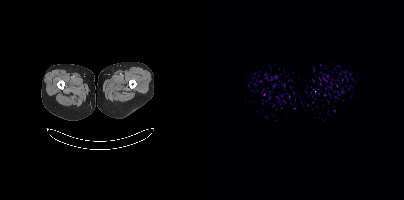
{"modality":"PSMA PET/CT","view":"axial","tracer":"18F-PSMA","image_size":[404,200],"boxes_on":"pet_panel","coord_format":"x0,y0,x1,y1","psma_avid_lesions":false}